- Two-panel axial: CT | PSMA PET, 68Ga tracer
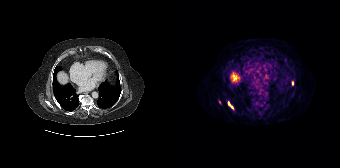
Findings: Coordinates are pixels of the whole 340×168 image, on the PET (right) panel. PSMA-avid tumor lesion bounding box (x0, y0)-(x1, y1): (228, 102)-(233, 108). Small PSMA-avid focus (2 to 4 PET voxels across) near (center x, center y): (292, 83).